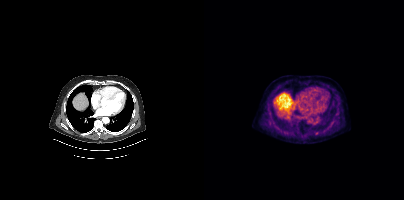
{"image_size":[404,200],"boxes_on":"pet_panel","coord_format":"x0,y0,x1,y1","lesion_bboxes":[],"small_foci_centers":[[316,132]],"modality":"PSMA PET/CT","view":"axial","tracer":"18F-PSMA"}